Technique: Left: CT. Right: PSMA PET, same axial level, [18F]PSMA-1007 tracer.
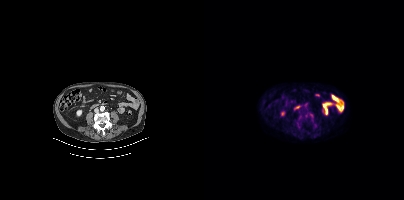
Findings: Coordinates are pixels of the whole 404×200 image, on the PET (right) panel. PSMA-avid tumor lesion bounding box (x0,y0,x1,y1): [309,113,313,117].